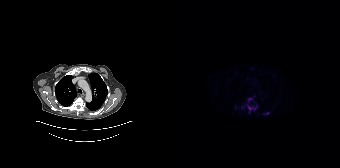
Coordinates are pixels of the whole 340×168 image, on the PET (right) panel. (showing 3 of 4 foci) PSMA-avid tumor lesion bounding boxes (x0,y0,x1,y1): [247,105,256,110], [263,112,269,114]. Small PSMA-avid focus (2 to 4 PET voxels across) near (center x, center y): (249, 99).